- Paired axial CT (left) and PSMA PET (right), 68Ga tracer
- PET matrix 168×168, 4.1 mm in-plane voxel size
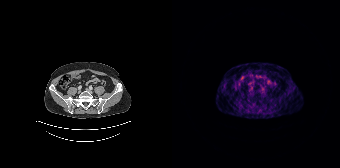
Findings: This slice has no annotated PSMA-avid lesion.